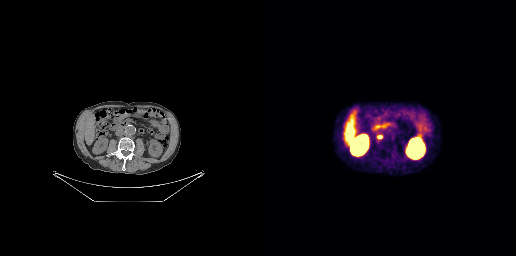
Left: CT. Right: PSMA PET, same axial level, [68Ga]Ga-PSMA-11 tracer. PET matrix 256×256, 2.7 mm in-plane voxel size.
Coordinates are pixels of the whole 516×256 image, on the PET (right) panel. PSMA-avid tumor lesion bounding boxes:
| # | x0 | y0 | x1 | y1 |
|---|---|---|---|---|
| 1 | 377 | 135 | 382 | 138 |